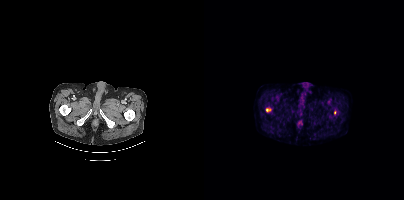
Technique: Paired axial CT (left) and PSMA PET (right), 18F-PSMA tracer. acquired on Siemens Biograph mCT Flow 20. slice position z = -486 mm.
Findings: Coordinates are pixels of the whole 404×200 image, on the PET (right) panel. PSMA-avid tumor lesion bounding box (x0, y0)-(x1, y1): (266, 108)-(270, 111). Small PSMA-avid focus (2 to 4 PET voxels across) near (center x, center y): (335, 112).